Head region blanked for anonymization (face removed). Left: CT. Right: PSMA PET, same axial level, [18F]PSMA-1007 tracer.
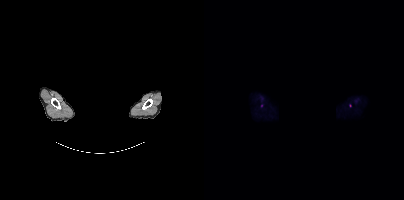
Coordinates are pixels of the whole 404×200 image, on the PET (right) panel. Small PSMA-avid foci (2 to 4 PET voxels across) near (center x, center y): (350, 105); (261, 105).